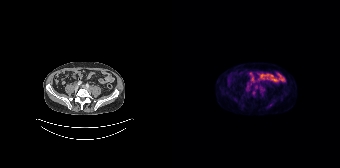
{"modality":"PSMA PET/CT","view":"axial","tracer":"18F","image_size":[340,168],"boxes_on":"pet_panel","coord_format":"x0,y0,x1,y1","lesion_bboxes":[],"small_foci_centers":[[253,92],[270,104]]}